Technique: Paired axial CT (left) and PSMA PET (right), [18F]PSMA-1007 tracer. PET matrix 200×200, 4.1 mm in-plane voxel size.
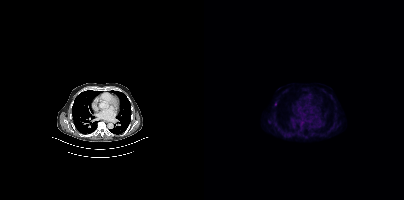
Findings: Coordinates are pixels of the whole 404×200 image, on the PET (right) panel. Small PSMA-avid focus (2 to 4 PET voxels across) near (center x, center y): (275, 103).